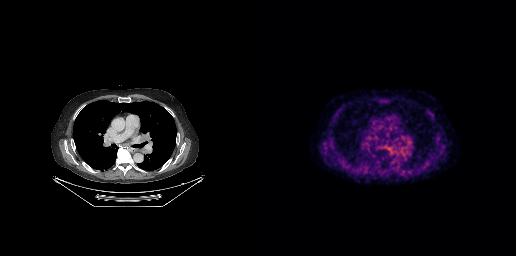
No tumor lesions annotated on this slice.